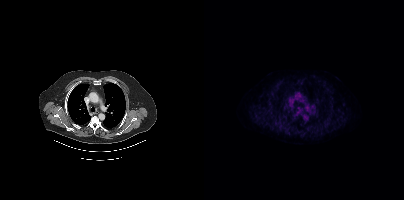
No PSMA-avid tumor lesions on this slice. Two-panel axial: CT | PSMA PET, 18F tracer. Acquired on Siemens Biograph mCT Flow 20. Slice position z = -987 mm.